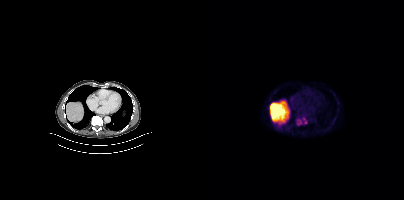
Left: CT. Right: PSMA PET, same axial level, 18F-PSMA tracer. Acquired on Siemens Biograph mCT Flow 20. PET matrix 200×200, 4.1 mm in-plane voxel size. Coordinates are pixels of the whole 404×200 image, on the PET (right) panel. PSMA-avid tumor lesion bounding box (x0, y0)-(x1, y1): (297, 119)-(301, 124). Small PSMA-avid foci (2 to 4 PET voxels across) near (center x, center y): (305, 122) | (303, 118).